Left: CT. Right: PSMA PET, same axial level, [18F]PSMA-1007 tracer. Slice position z = -730 mm. PET matrix 200×200, 4.1 mm in-plane voxel size.
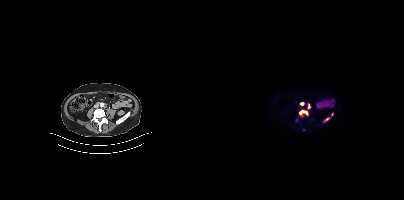
Coordinates are pixels of the whole 404×200 image, on the PET (right) panel. PSMA-avid tumor lesion bounding boxes (partial; 1 more focus not listed):
| # | x0 | y0 | x1 | y1 |
|---|---|---|---|---|
| 1 | 299 | 110 | 307 | 114 |
| 2 | 308 | 103 | 310 | 108 |
| 3 | 324 | 118 | 329 | 121 |
Small PSMA-avid focus (2 to 4 PET voxels across) near (center x, center y): (301, 103).